- Paired axial CT (left) and PSMA PET (right), 18F tracer
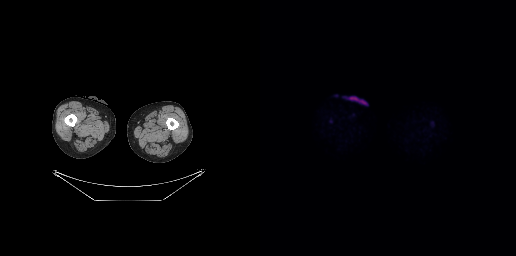
Findings: No PSMA-avid tumor lesions on this slice.